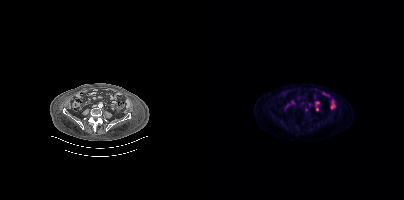
modality: PSMA PET/CT | tracer: [18F]PSMA-1007 | view: axial | PET matrix: 200×200
Coordinates are pixels of the whole 404×200 image, on the PET (right) panel. Small PSMA-avid focus (2 to 4 PET voxels across) near (center x, center y): (306, 109).